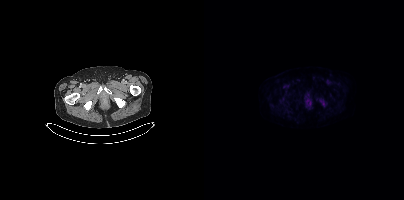
No PSMA-avid tumor lesions on this slice. Paired axial CT (left) and PSMA PET (right), 18F tracer. Acquired on Siemens Biograph mCT Flow 20.